- Two-panel axial: CT | PSMA PET, 18F-PSMA tracer
- PET matrix 200×200, 4.1 mm in-plane voxel size
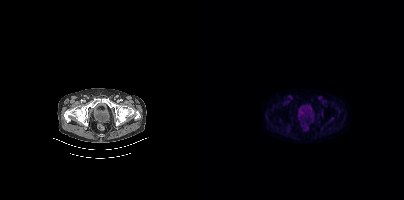
Findings: This slice has no annotated PSMA-avid lesion.